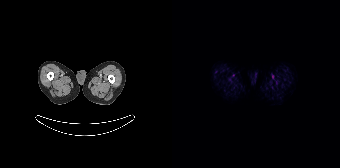
No PSMA-avid tumor lesions on this slice.